Two-panel axial: CT | PSMA PET, 18F tracer. Slice position z = -408 mm. PET matrix 200×200, 4.1 mm in-plane voxel size. Face de-identified by blanking a block of the head.
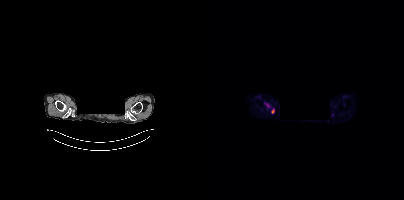
Coordinates are pixels of the whole 404×200 image, on the PET (right) panel. PSMA-avid tumor lesion bounding boxes (x1, y1, x2, y2): x1=271 y1=108 x2=274 y2=113 / x1=266 y1=104 x2=270 y2=107.